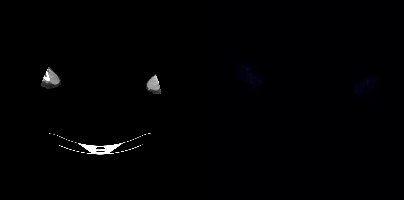
No PSMA-avid tumor lesions on this slice.
redaction: head region blanked (face removed) | modality: PSMA PET/CT | tracer: [18F]PSMA-1007 | view: axial